modality: PSMA PET/CT | tracer: 18F-PSMA | view: axial | PET matrix: 200×200
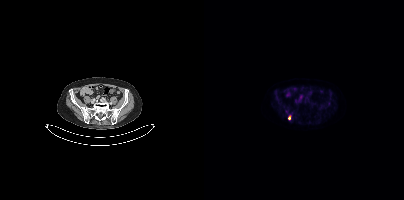
Coordinates are pixels of the whole 404×200 image, on the PET (right) panel. Small PSMA-avid focus (2 to 4 PET voxels across) near (center x, center y): (289, 118).